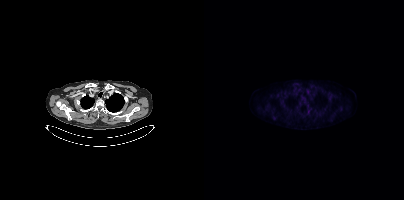
This slice has no annotated PSMA-avid lesion.